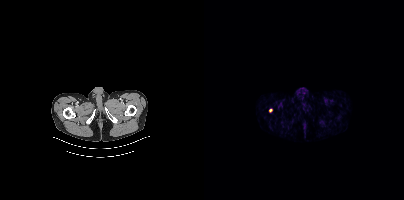
Coordinates are pixels of the whole 404×200 image, on the PET (right) panel. Small PSMA-avid focus (2 to 4 PET voxels across) near (center x, center y): (270, 110).
modality: PSMA PET/CT | tracer: 68Ga-PSMA | view: axial | PET matrix: 200×200